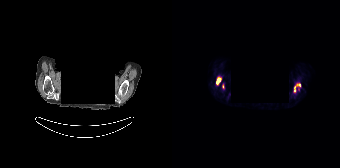
Left: CT. Right: PSMA PET, same axial level, 18F tracer. Slice 144 of 165. PET matrix 168×168, 4.1 mm in-plane voxel size. Head region blanked for anonymization (face removed). Coordinates are pixels of the whole 340×168 image, on the PET (right) panel. PSMA-avid tumor lesion bounding boxes (x1, y1, x2, y2): x1=293 y1=83 x2=300 y2=92 | x1=216 y1=77 x2=221 y2=85 | x1=222 y1=84 x2=223 y2=88. Small PSMA-avid focus (2 to 4 PET voxels across) near (center x, center y): (298, 89).